Paired axial CT (left) and PSMA PET (right), [18F]PSMA-1007 tracer.
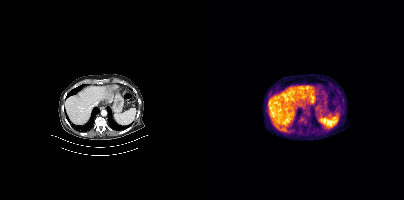
This slice has no annotated PSMA-avid lesion.